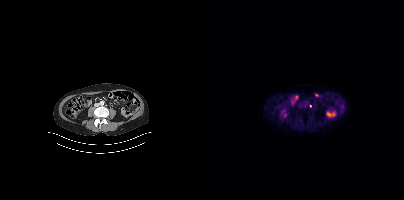
Technique: Left: CT. Right: PSMA PET, same axial level, [18F]PSMA-1007 tracer. acquired on Siemens Biograph mCT Flow 20. slice position z = -1303 mm.
Findings: Only PSMA-avid lesion pieces thinner than 2 PET voxels on this slice (not listed).